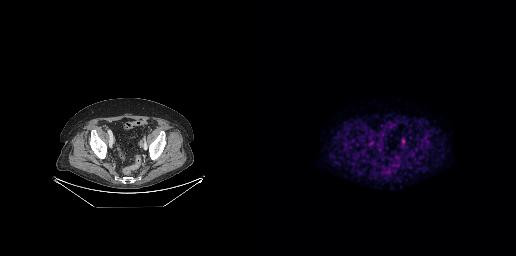
{"modality":"PSMA PET/CT","view":"axial","tracer":"[18F]PSMA-1007","image_size":[516,256],"boxes_on":"pet_panel","coord_format":"x0,y0,x1,y1","lesion_bboxes":[[402,139,404,143]]}